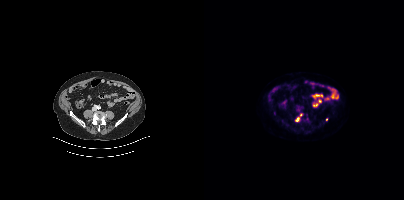
Coordinates are pixels of the whole 404×200 image, on the PET (right) panel. PSMA-avid tumor lesion bounding box (x1, y1, x2, y2): x1=296 y1=117 x2=299 y2=121. Small PSMA-avid foci (2 to 4 PET voxels across) near (center x, center y): (326, 119); (300, 114).